Paired axial CT (left) and PSMA PET (right), [18F]PSMA-1007 tracer. Acquired on GE Discovery 690. Slice position z = -272 mm. PET matrix 256×256, 2.7 mm in-plane voxel size.
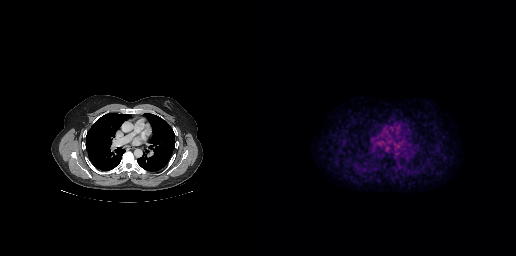
Negative for PSMA-avid disease on this slice.